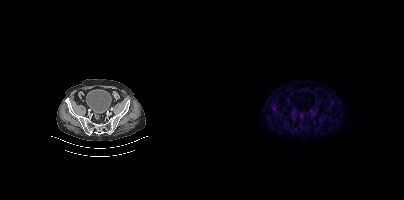
Left: CT. Right: PSMA PET, same axial level, [18F]PSMA-1007 tracer. Slice 89 of 427. Negative for PSMA-avid disease on this slice.